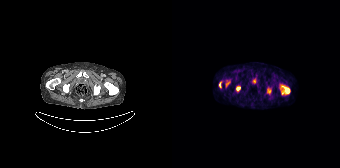
Technique: Paired axial CT (left) and PSMA PET (right), [68Ga]Ga-PSMA-11 tracer.
Findings: Coordinates are pixels of the whole 340×168 image, on the PET (right) panel. PSMA-avid tumor lesion bounding boxes (x0,y0,x1,y1): [280,85,290,94]; [236,86,240,91]; [219,82,221,87]; [226,82,229,86]; [268,89,270,93].